Technique: Paired axial CT (left) and PSMA PET (right), 18F-PSMA tracer. slice 8 of 429. PET matrix 200×200, 4.1 mm in-plane voxel size.
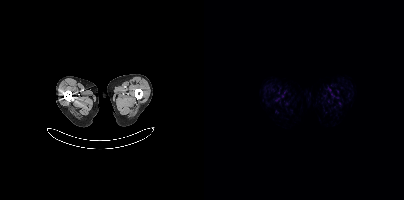
Findings: Negative for PSMA-avid disease on this slice.